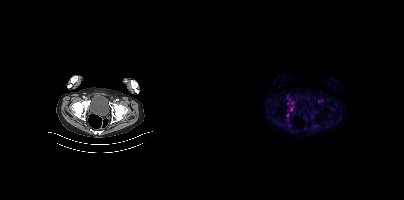
Technique: Two-panel axial: CT | PSMA PET, 18F-PSMA tracer. acquired on Siemens Biograph mCT Flow 20.
Findings: No PSMA-avid tumor lesions on this slice.